Paired axial CT (left) and PSMA PET (right), [68Ga]Ga-PSMA-11 tracer.
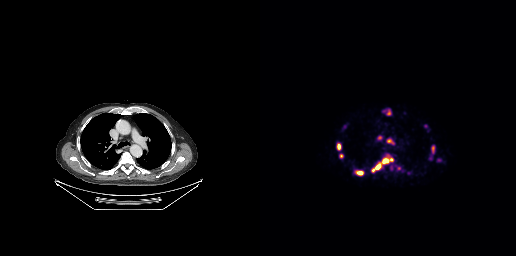
Coordinates are pixels of the whole 516×256 image, on the PET (right) panel. PSMA-avid tumor lesion bounding boxes (partial; 3 more foci not listed):
| # | x0 | y0 | x1 | y1 |
|---|---|---|---|---|
| 1 | 372 | 163 | 380 | 171 |
| 2 | 387 | 139 | 394 | 144 |
| 3 | 337 | 144 | 340 | 149 |
| 4 | 357 | 171 | 362 | 174 |
| 5 | 384 | 159 | 388 | 162 |
Small PSMA-avid foci (2 to 4 PET voxels across) near (center x, center y): (379, 137); (341, 156); (388, 113).